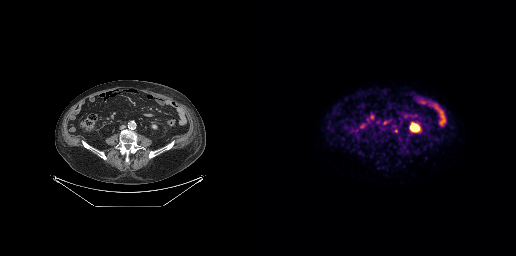
Left: CT. Right: PSMA PET, same axial level, 18F-PSMA tracer. Acquired on GE Discovery 690. PET matrix 256×256, 2.7 mm in-plane voxel size. Coordinates are pixels of the whole 516×256 image, on the PET (right) panel. PSMA-avid tumor lesion bounding box (x1, y1, x2, y2): x1=383 y1=121 x2=387 y2=125. Small PSMA-avid focus (2 to 4 PET voxels across) near (center x, center y): (395, 130).